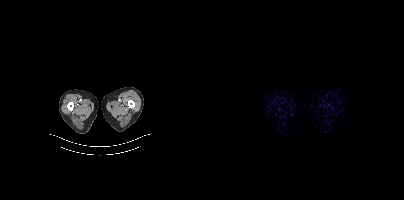
Negative for PSMA-avid disease on this slice.